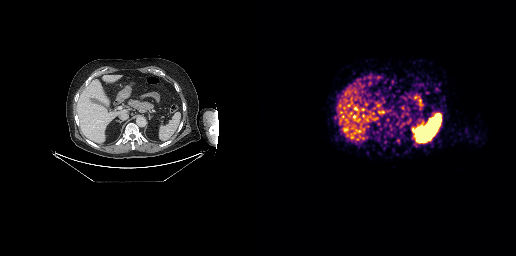
No PSMA-avid tumor lesions on this slice.
modality: PSMA PET/CT | tracer: 68Ga-PSMA | view: axial | PET matrix: 256×256